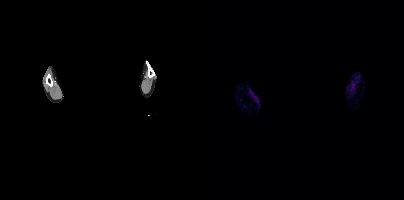
Head region blanked for anonymization (face removed).
This slice has no annotated PSMA-avid lesion.